Two-panel axial: CT | PSMA PET, 18F-PSMA tracer. Slice position z = -122 mm. PET matrix 200×200, 4.1 mm in-plane voxel size.
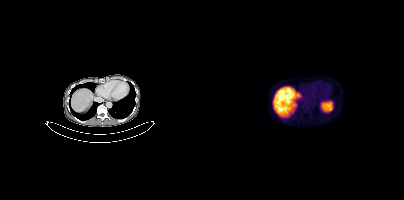
Coordinates are pixels of the whole 404×200 image, on the PET (right) panel. Small PSMA-avid focus (2 to 4 PET voxels across) near (center x, center y): (307, 106).